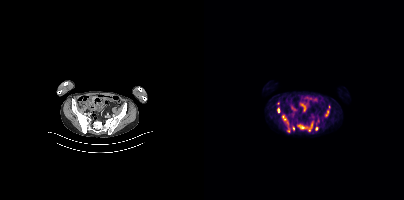
{"image_size":[404,200],"boxes_on":"pet_panel","coord_format":"x0,y0,x1,y1","partial":true,"lesion_bboxes":[[297,121,313,131],[325,105,330,116],[287,123,290,132],[278,107,279,112],[292,126,294,130]],"small_foci_centers":[[316,128],[278,103]],"modality":"PSMA PET/CT","view":"axial","tracer":"18F-PSMA"}